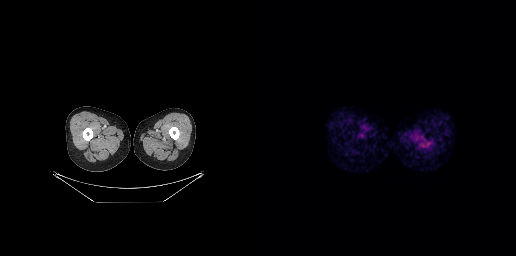
{"modality":"PSMA PET/CT","view":"axial","tracer":"68Ga-PSMA","image_size":[516,256],"boxes_on":"pet_panel","coord_format":"x0,y0,x1,y1","psma_avid_lesions":false}